Two-panel axial: CT | PSMA PET, 18F-PSMA tracer.
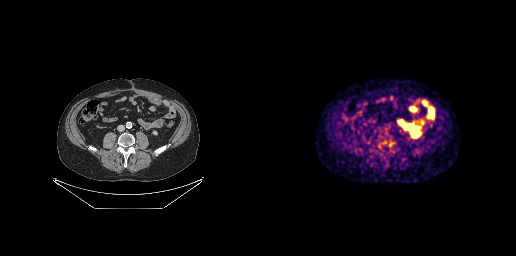
Negative for PSMA-avid disease on this slice.